modality: PSMA PET/CT | tracer: 18F | view: axial
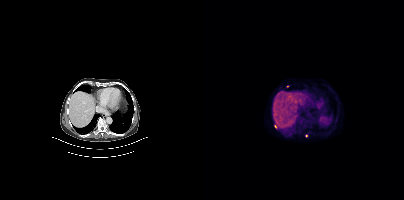
Coordinates are pixels of the whole 404×200 image, on the PET (right) panel. Small PSMA-avid foci (2 to 4 PET voxels across) near (center x, center y): (275, 126) (306, 135) (287, 86).